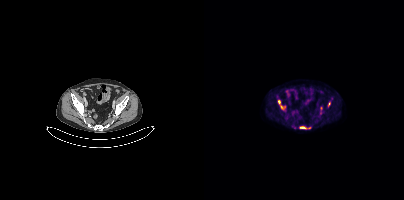
Left: CT. Right: PSMA PET, same axial level, 18F-PSMA tracer. PET matrix 200×200, 4.1 mm in-plane voxel size. Coordinates are pixels of the whole 404×200 image, on the PET (right) panel. (showing 5 of 6 foci) PSMA-avid tumor lesion bounding boxes (x0,y0,x1,y1): [278,100,285,109], [300,126,306,128], [328,102,330,106]. Small PSMA-avid foci (2 to 4 PET voxels across) near (center x, center y): (321, 108), (309, 127).